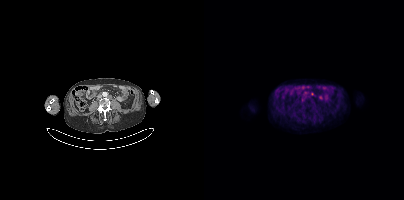
Paired axial CT (left) and PSMA PET (right), 18F tracer. Acquired on Siemens Biograph mCT Flow 20. PET matrix 200×200, 4.1 mm in-plane voxel size.
Coordinates are pixels of the whole 404×200 image, on the PET (right) panel. PSMA-avid tumor lesion bounding boxes (partial; 1 more focus not listed):
| # | x0 | y0 | x1 | y1 |
|---|---|---|---|---|
| 1 | 301 | 97 | 303 | 101 |
Small PSMA-avid focus (2 to 4 PET voxels across) near (center x, center y): (312, 93).